modality: PSMA PET/CT | tracer: 18F-PSMA | view: axial | PET matrix: 168×168
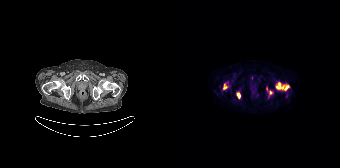
Coordinates are pixels of the whole 340×168 image, on the PET (right) panel. PSMA-avid tumor lesion bounding boxes (x0, y0)-(x1, y1): (275, 82)-(289, 90) | (223, 84)-(229, 89) | (237, 92)-(240, 98) | (269, 90)-(272, 94). Small PSMA-avid foci (2 to 4 PET voxels across) near (center x, center y): (251, 77) | (266, 88).